- Two-panel axial: CT | PSMA PET, 18F tracer
- acquired on Siemens Biograph mCT Flow 20
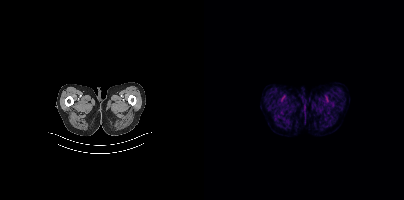
Findings: No PSMA-avid tumor lesions on this slice.